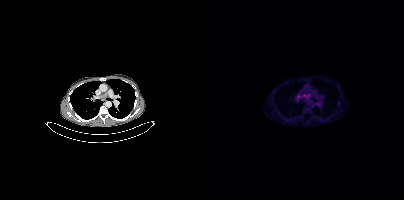
Technique: Paired axial CT (left) and PSMA PET (right), [18F]PSMA-1007 tracer. acquired on Siemens Biograph mCT Flow 20. PET matrix 200×200, 4.1 mm in-plane voxel size.
Findings: Coordinates are pixels of the whole 404×200 image, on the PET (right) panel. (showing 3 of 4 foci) PSMA-avid tumor lesion bounding box (x0, y0)-(x1, y1): (296, 95)-(300, 99). Small PSMA-avid foci (2 to 4 PET voxels across) near (center x, center y): (317, 103) | (278, 111).